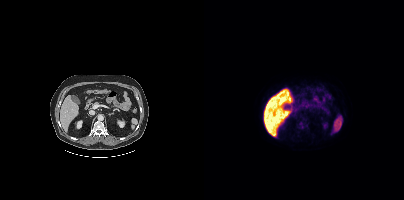
{"modality":"PSMA PET/CT","view":"axial","tracer":"18F","image_size":[404,200],"boxes_on":"pet_panel","coord_format":"x0,y0,x1,y1","psma_avid_lesions":false}